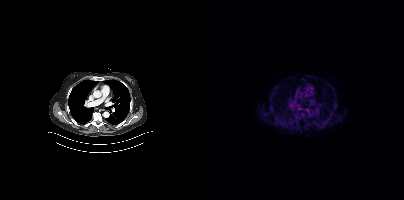
{"modality":"PSMA PET/CT","view":"axial","tracer":"18F","image_size":[404,200],"boxes_on":"pet_panel","coord_format":"x0,y0,x1,y1","psma_avid_lesions":false}